Paired axial CT (left) and PSMA PET (right), [18F]PSMA-1007 tracer. Acquired on Siemens Biograph mCT Flow 20. PET matrix 200×200, 4.1 mm in-plane voxel size.
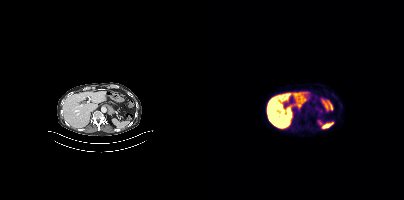
Only PSMA-avid lesion pieces thinner than 2 PET voxels on this slice (not listed).